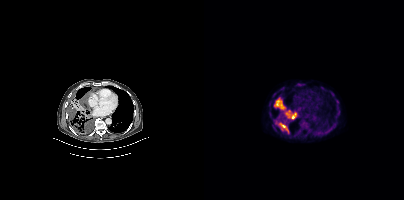
{"modality":"PSMA PET/CT","view":"axial","tracer":"[18F]PSMA-1007","image_size":[404,200],"boxes_on":"pet_panel","coord_format":"x0,y0,x1,y1","lesion_bboxes":[[274,97,285,110],[277,123,289,133],[300,121,308,128],[285,110,290,117],[291,114,296,118]],"small_foci_centers":[[319,132]]}